Two-panel axial: CT | PSMA PET, 18F-PSMA tracer. Acquired on Siemens Biograph mCT Flow 20.
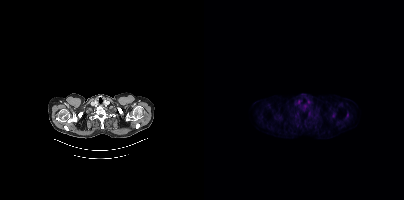
Coordinates are pixels of the whole 404×200 image, on the PET (right) panel. PSMA-avid tumor lesion bounding box (x1, y1, x2, y2): x1=346 y1=113 x2=348 y2=118. Small PSMA-avid focus (2 to 4 PET voxels across) near (center x, center y): (333, 115).